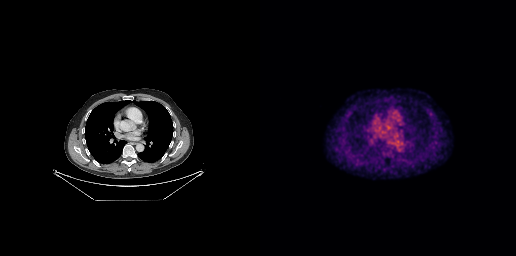
Technique: Two-panel axial: CT | PSMA PET, [18F]PSMA-1007 tracer. slice position z = -289 mm.
Findings: No PSMA-avid tumor lesions on this slice.